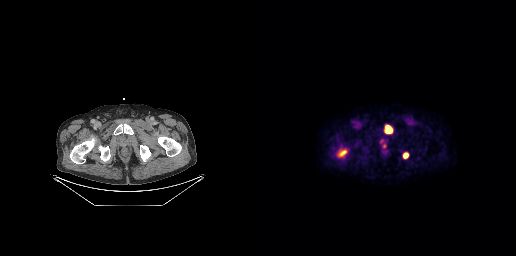
Coordinates are pixels of the whole 516×256 image, on the PET (right) panel. PSMA-avid tumor lesion bounding boxes (x0,y0,x1,y1): [337,148,347,157] [384,125,392,133] [403,152,408,158] [382,143,386,148]. Small PSMA-avid focus (2 to 4 PET voxels across) near (center x, center y): (382, 141).
modality: PSMA PET/CT | tracer: 18F-PSMA | view: axial | PET matrix: 256×256